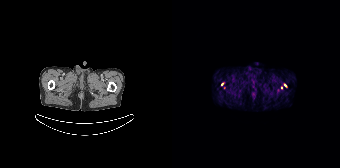
Technique: Paired axial CT (left) and PSMA PET (right), [68Ga]Ga-PSMA-11 tracer. acquired on Siemens Biograph 64-4R TruePoint. slice position z = -928 mm. PET matrix 168×168, 4.1 mm in-plane voxel size.
Findings: Coordinates are pixels of the whole 340×168 image, on the PET (right) panel. Small PSMA-avid foci (2 to 4 PET voxels across) near (center x, center y): (285, 85); (222, 84); (281, 87).